- Paired axial CT (left) and PSMA PET (right), [18F]PSMA-1007 tracer
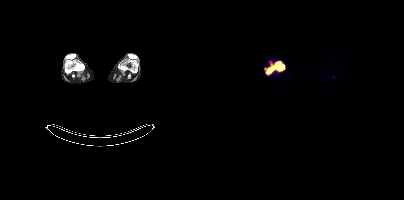
Findings: Coordinates are pixels of the whole 404×200 image, on the PET (right) panel. PSMA-avid tumor lesion bounding box (x1, y1, x2, y2): x1=264 y1=61 x2=284 y2=74.